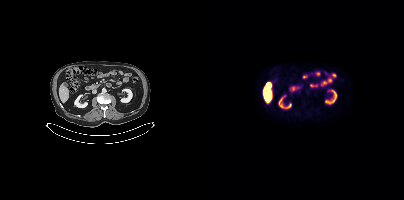
Findings: No PSMA-avid tumor lesions on this slice.
- Two-panel axial: CT | PSMA PET, 18F tracer
- acquired on Siemens Biograph mCT Flow 20